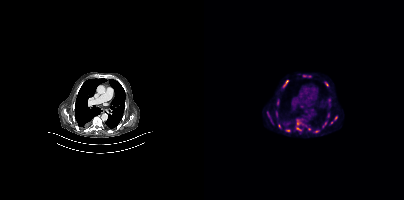
- Left: CT. Right: PSMA PET, same axial level, 18F-PSMA tracer
- acquired on Siemens Biograph mCT Flow 20
- slice position z = -1067 mm
Findings: Coordinates are pixels of the whole 404×200 image, on the PET (right) panel. (showing 14 of 17 foci) PSMA-avid tumor lesion bounding boxes (x1, y1, x2, y2): x1=296 y1=119 x2=303 y2=131 / x1=283 y1=80 x2=288 y2=87 / x1=267 y1=111 x2=272 y2=122 / x1=334 y1=116 x2=337 y2=120 / x1=286 y1=129 x2=290 y2=131 / x1=325 y1=82 x2=328 y2=86. Small PSMA-avid foci (2 to 4 PET voxels across) near (center x, center y): (277, 104) / (316, 131) / (328, 115) / (325, 123) / (309, 129) / (304, 75) / (331, 122) / (305, 125).